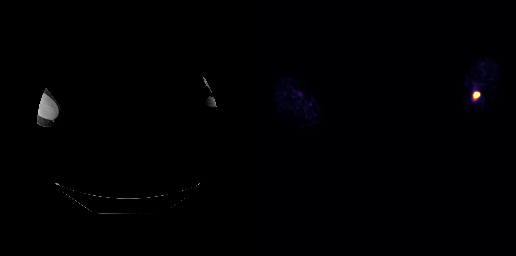
Two-panel axial: CT | PSMA PET, 18F tracer. Slice 261 of 263. PET matrix 256×256, 2.7 mm in-plane voxel size. An anonymization step blacked out a rectangle over the head in this scan. This slice has no annotated PSMA-avid lesion.